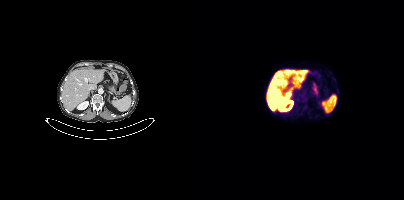
{"modality":"PSMA PET/CT","view":"axial","tracer":"[18F]PSMA-1007","image_size":[404,200],"boxes_on":"pet_panel","coord_format":"x0,y0,x1,y1","psma_avid_lesions":false}